Technique: Left: CT. Right: PSMA PET, same axial level, 18F tracer.
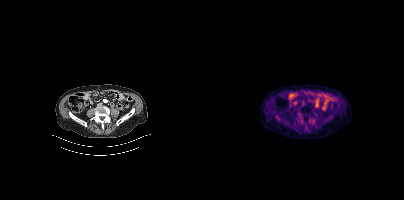
Findings: Negative for PSMA-avid disease on this slice.